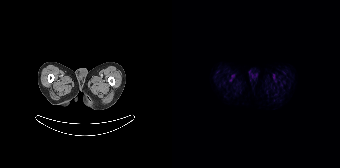
Left: CT. Right: PSMA PET, same axial level, [18F]PSMA-1007 tracer. Slice 9 of 165. PET matrix 168×168, 4.1 mm in-plane voxel size. This slice has no annotated PSMA-avid lesion.